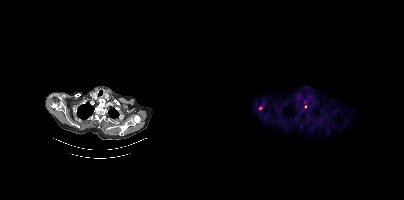
{"modality":"PSMA PET/CT","view":"axial","tracer":"[18F]PSMA-1007","image_size":[404,200],"boxes_on":"pet_panel","coord_format":"x0,y0,x1,y1","lesion_bboxes":[],"small_foci_centers":[[305,106],[260,108]]}